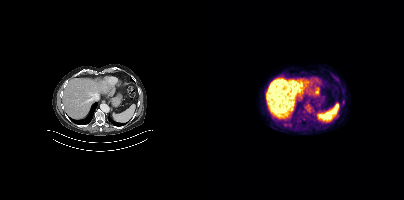
{"modality":"PSMA PET/CT","view":"axial","tracer":"18F","image_size":[404,200],"boxes_on":"pet_panel","coord_format":"x0,y0,x1,y1","psma_avid_lesions":false}